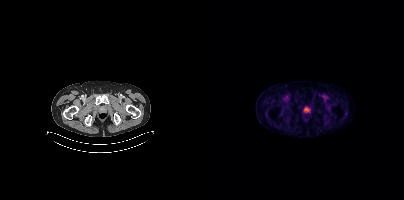
Two-panel axial: CT | PSMA PET, 68Ga-PSMA tracer. Acquired on Siemens Biograph mCT Flow 20. Coordinates are pixels of the whole 404×200 image, on the PET (right) panel. Small PSMA-avid focus (2 to 4 PET voxels across) near (center x, center y): (306, 110).